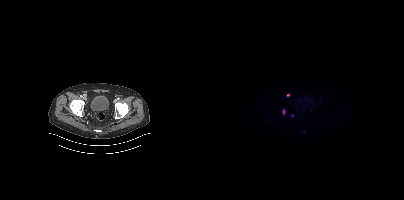
Coordinates are pixels of the whole 404×200 image, on the PET (right) panel. Small PSMA-avid foci (2 to 4 PET voxels across) near (center x, center y): (288, 95) (283, 111) (292, 115). Two-panel axial: CT | PSMA PET, 18F-PSMA tracer. Slice position z = -960 mm. PET matrix 200×200, 4.1 mm in-plane voxel size.